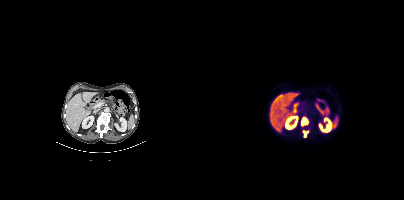
Findings: Coordinates are pixels of the whole 404×200 image, on the PET (right) panel. PSMA-avid tumor lesion bounding boxes (x0,y0,x1,y1): [301,118,307,125]; [303,131,308,136].
- Two-panel axial: CT | PSMA PET, 18F tracer
- slice position z = -155 mm